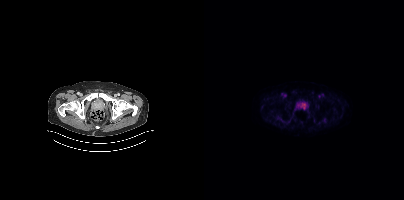
- Two-panel axial: CT | PSMA PET, [18F]PSMA-1007 tracer
- slice position z = -1529 mm
- PET matrix 200×200, 4.1 mm in-plane voxel size
Findings: Coordinates are pixels of the whole 404×200 image, on the PET (right) panel. PSMA-avid tumor lesion bounding box (x0, y0)-(x1, y1): (299, 103)-(306, 109).